Head region blanked for anonymization (face removed). Left: CT. Right: PSMA PET, same axial level, [18F]PSMA-1007 tracer. Slice 332 of 344.
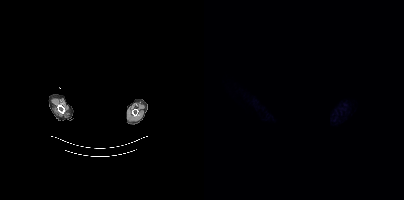
Negative for PSMA-avid disease on this slice.